- Left: CT. Right: PSMA PET, same axial level, 18F tracer
- acquired on Siemens Biograph mCT Flow 20
- slice 79 of 423
- PET matrix 200×200, 4.1 mm in-plane voxel size
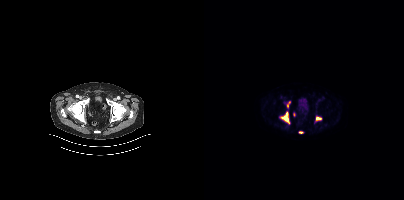
Findings: Coordinates are pixels of the whole 404×200 image, on the PET (right) panel. PSMA-avid tumor lesion bounding boxes (x0, y0)-(x1, y1): (281, 112)-(289, 123) | (316, 117)-(321, 120). Small PSMA-avid foci (2 to 4 PET voxels across) near (center x, center y): (300, 132) | (294, 114) | (287, 105).